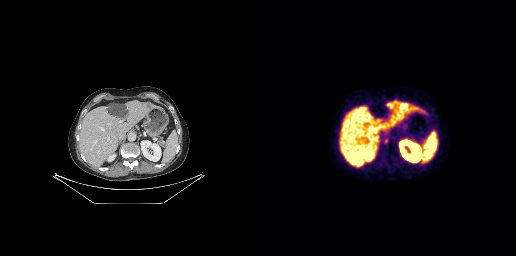
{"modality":"PSMA PET/CT","view":"axial","tracer":"18F-PSMA","image_size":[516,256],"boxes_on":"pet_panel","coord_format":"x0,y0,x1,y1","lesion_bboxes":[],"small_foci_centers":[[386,140]]}